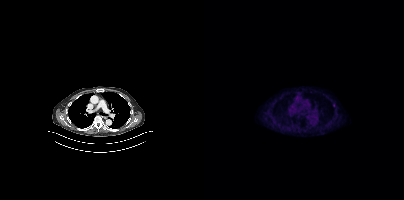
Coordinates are pixels of the whole 404×200 image, on the PET (right) panel. Small PSMA-avid focus (2 to 4 PET voxels across) near (center x, center y): (333, 105).